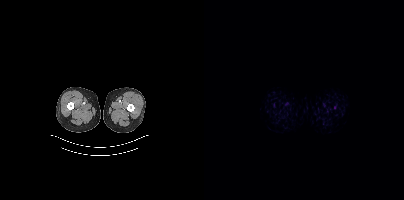
{"modality":"PSMA PET/CT","view":"axial","tracer":"[18F]PSMA-1007","image_size":[404,200],"boxes_on":"pet_panel","coord_format":"x0,y0,x1,y1","psma_avid_lesions":false}